Paired axial CT (left) and PSMA PET (right), 68Ga-PSMA tracer. Acquired on Siemens Biograph 64-4R TruePoint. Slice position z = -1114 mm. PET matrix 168×168, 4.1 mm in-plane voxel size.
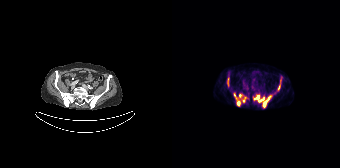
Coordinates are pixels of the whole 340×168 image, on the PET (right) panel. PSMA-avid tumor lesion bounding boxes (partial; 1 more focus not listed):
| # | x0 | y0 | x1 | y1 |
|---|---|---|---|---|
| 1 | 253 | 94 | 272 | 108 |
| 2 | 234 | 93 | 246 | 106 |
| 3 | 227 | 78 | 229 | 86 |
| 4 | 277 | 84 | 280 | 90 |